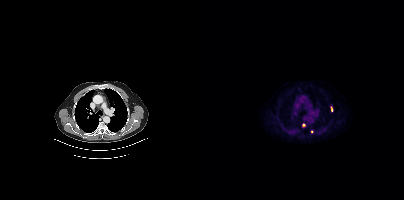
- Left: CT. Right: PSMA PET, same axial level, 18F tracer
- slice 305 of 401
- PET matrix 200×200, 4.1 mm in-plane voxel size
Findings: Coordinates are pixels of the whole 404×200 image, on the PET (right) panel. PSMA-avid tumor lesion bounding box (x0, y0)-(x1, y1): (331, 107)-(332, 111). Small PSMA-avid foci (2 to 4 PET voxels across) near (center x, center y): (303, 125) | (311, 131).